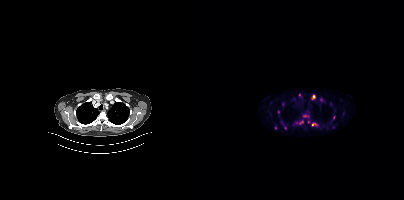
Coordinates are pixels of the whole 404×200 image, on the PET (right) panel. (showing 12 of 13 foci) PSMA-avid tumor lesion bounding boxes (x0, y0)-(x1, y1): (295, 121)-(303, 124) / (312, 123)-(317, 126). Small PSMA-avid foci (2 to 4 PET voxels across) near (center x, center y): (285, 127) / (314, 96) / (304, 115) / (299, 95) / (321, 99) / (334, 117) / (282, 103) / (275, 127) / (278, 111) / (308, 121).